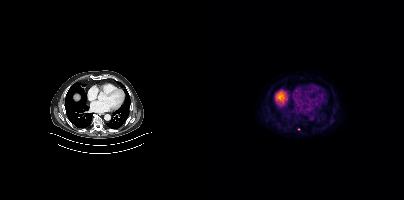
Coordinates are pixels of the whole 404×200 image, on the PET (right) panel. Small PSMA-avid focus (2 to 4 PET voxels across) near (center x, center y): (298, 129).